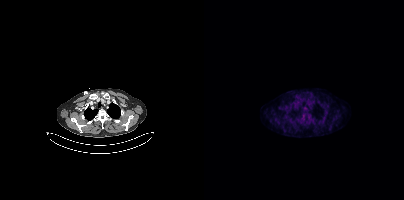
Coordinates are pixels of the whole 404×200 image, on the PET (right) panel. Small PSMA-avid focus (2 to 4 PET voxels across) near (center x, center y): (303, 116). Paired axial CT (left) and PSMA PET (right), [18F]PSMA-1007 tracer. Acquired on Siemens Biograph mCT Flow 20. Slice 334 of 425. PET matrix 200×200, 4.1 mm in-plane voxel size.